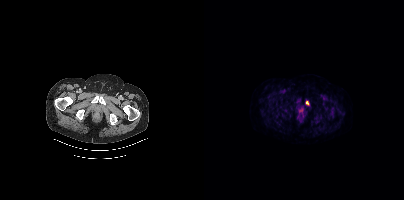
Technique: Two-panel axial: CT | PSMA PET, 18F tracer. acquired on Siemens Biograph mCT Flow 20. slice position z = -884 mm. PET matrix 200×200, 4.1 mm in-plane voxel size.
Findings: Coordinates are pixels of the whole 404×200 image, on the PET (right) panel. PSMA-avid tumor lesion bounding box (x0,y0,x1,y1): [306,101,309,105].